Left: CT. Right: PSMA PET, same axial level, 18F-PSMA tracer. Acquired on Siemens Biograph mCT Flow 20.
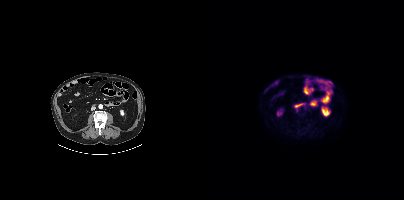
Negative for PSMA-avid disease on this slice.